Technique: Two-panel axial: CT | PSMA PET, 18F tracer. acquired on GE Discovery 690. slice 195 of 263. PET matrix 256×256, 2.7 mm in-plane voxel size.
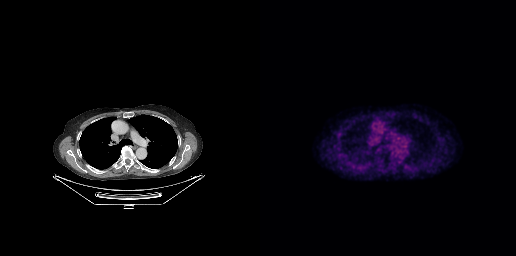
Findings: No tumor lesions annotated on this slice.